Technique: Left: CT. Right: PSMA PET, same axial level, 18F-PSMA tracer. acquired on Siemens Biograph mCT Flow 20. slice position z = -314 mm. PET matrix 200×200, 4.1 mm in-plane voxel size.
Note: A rectangular block over the head has been blanked out for de-identification.
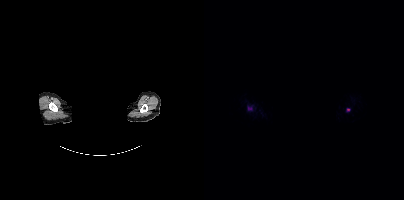
Findings: Coordinates are pixels of the whole 404×200 image, on the PET (right) panel. PSMA-avid tumor lesion bounding box (x0, y0)-(x1, y1): (248, 107)-(252, 110). Small PSMA-avid focus (2 to 4 PET voxels across) near (center x, center y): (348, 109).